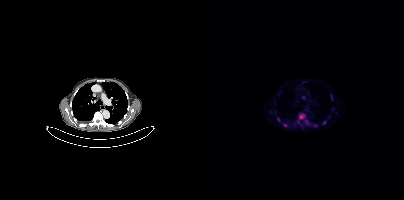
Coordinates are pixels of the whole 404×200 image, on the PET (right) panel. (showing 7 of 9 foci) PSMA-avid tumor lesion bounding box (x0, y0)-(x1, y1): (299, 114)-(304, 119). Small PSMA-avid foci (2 to 4 PET voxels across) near (center x, center y): (303, 97); (324, 122); (285, 125); (278, 119); (315, 125); (306, 120).